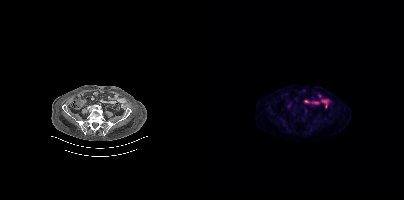
Technique: Paired axial CT (left) and PSMA PET (right), [18F]PSMA-1007 tracer. acquired on Siemens Biograph mCT Flow 20. PET matrix 200×200, 4.1 mm in-plane voxel size.
Findings: Coordinates are pixels of the whole 404×200 image, on the PET (right) panel. Small PSMA-avid focus (2 to 4 PET voxels across) near (center x, center y): (305, 110).